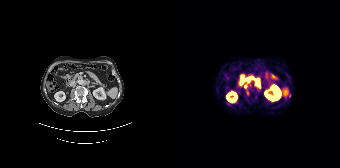
Findings: Coordinates are pixels of the whole 340×168 image, on the PET (right) panel. (showing 4 of 7 foci) PSMA-avid tumor lesion bounding box (x1, y1, x2, y2): x1=254 y1=78 x2=260 y2=88. Small PSMA-avid foci (2 to 4 PET voxels across) near (center x, center y): (247, 92) / (289, 96) / (246, 87).
- Left: CT. Right: PSMA PET, same axial level, 68Ga tracer
- acquired on Siemens Biograph 64-4R TruePoint